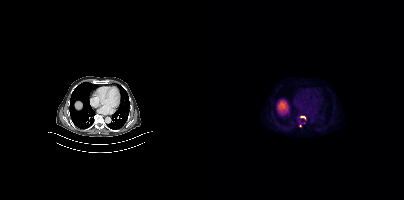
{"modality":"PSMA PET/CT","view":"axial","tracer":"[18F]PSMA-1007","image_size":[404,200],"boxes_on":"pet_panel","coord_format":"x0,y0,x1,y1","lesion_bboxes":[[300,116,305,119]],"small_foci_centers":[[300,125]]}